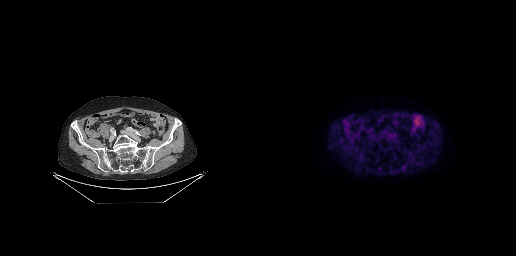
Findings: This slice has no annotated PSMA-avid lesion.
Technique: Two-panel axial: CT | PSMA PET, 18F tracer. acquired on GE Discovery 690. slice position z = -773 mm.